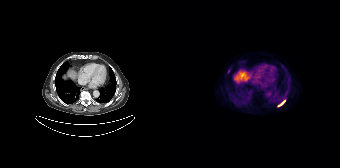
{"modality":"PSMA PET/CT","view":"axial","tracer":"18F","image_size":[340,168],"boxes_on":"pet_panel","coord_format":"x0,y0,x1,y1","lesion_bboxes":[[277,99,285,107]],"small_foci_centers":[[228,71]]}